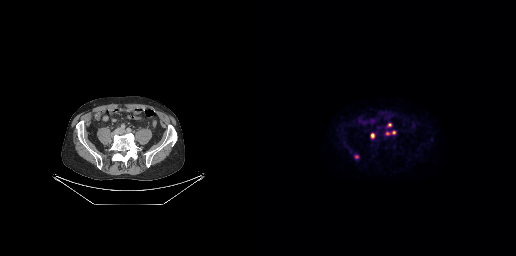
{"modality":"PSMA PET/CT","view":"axial","tracer":"18F-PSMA","image_size":[516,256],"boxes_on":"pet_panel","coord_format":"x0,y0,x1,y1","lesion_bboxes":[[385,130,396,135],[370,133,375,138],[387,123,391,127]],"small_foci_centers":[[356,156]]}